- Two-panel axial: CT | PSMA PET, 18F tracer
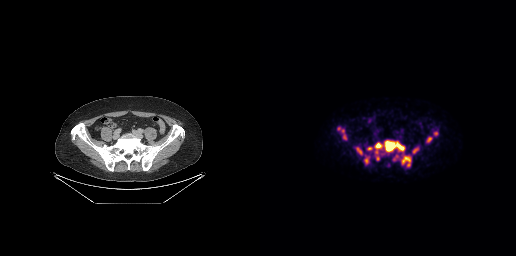
Findings: Coordinates are pixels of the whole 516×256 image, on the PET (right) panel. PSMA-avid tumor lesion bounding boxes (x0,y0,x1,y1): [374,140,411,166]; [356,147,368,163]; [412,147,418,153]; [427,137,432,142]; [338,127,344,132]; [343,134,346,139]; [367,147,372,150]; [376,156,379,160]; [393,155,398,160]. Small PSMA-avid focus (2 to 4 PET voxels across) near (center x, center y): (435, 133).